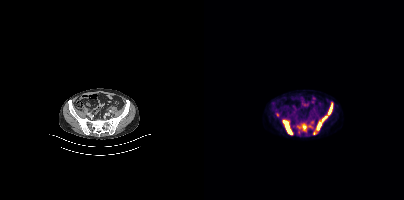
Technique: Paired axial CT (left) and PSMA PET (right), [18F]PSMA-1007 tracer. acquired on Siemens Biograph mCT Flow 20. slice position z = -882 mm.
Findings: Coordinates are pixels of the whole 404×200 image, on the PET (right) panel. (showing 3 of 5 foci) PSMA-avid tumor lesion bounding boxes (x1, y1, x2, y2): x1=316 y1=104 x2=332 y2=130; x1=283 y1=120 x2=292 y2=134; x1=297 y1=124 x2=306 y2=130.